Technique: Left: CT. Right: PSMA PET, same axial level, [18F]PSMA-1007 tracer.
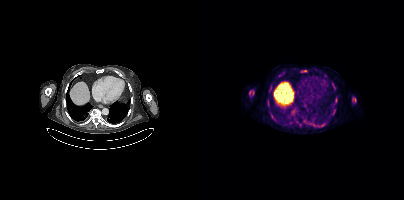
Findings: Coordinates are pixels of the whole 404×200 image, on the PET (right) panel. (showing 4 of 7 foci) PSMA-avid tumor lesion bounding boxes (x0,y0,x1,y1): [249,90,254,94] [352,97,356,102]. Small PSMA-avid foci (2 to 4 PET voxels across) near (center x, center y): (268, 105) (305, 70).